modality: PSMA PET/CT | tracer: 18F | view: axial | PET matrix: 200×200
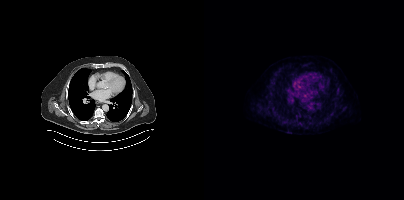
Coordinates are pixels of the whole 404×200 image, on the PET (right) panel. Small PSMA-avid foci (2 to 4 PET voxels across) near (center x, center y): (282, 121); (270, 100).